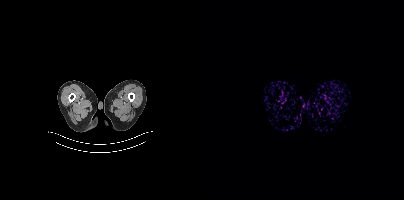
- Left: CT. Right: PSMA PET, same axial level, [68Ga]Ga-PSMA-11 tracer
- PET matrix 200×200, 4.1 mm in-plane voxel size
Findings: No PSMA-avid tumor lesions on this slice.